Left: CT. Right: PSMA PET, same axial level, 18F-PSMA tracer.
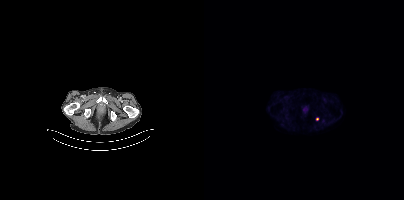
Coordinates are pixels of the whole 404×200 image, on the PET (right) panel. Small PSMA-avid focus (2 to 4 PET voxels across) near (center x, center y): (317, 119).